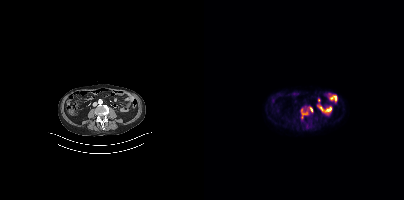
- Left: CT. Right: PSMA PET, same axial level, [18F]PSMA-1007 tracer
- acquired on Siemens Biograph mCT Flow 20
- slice position z = -1371 mm
Findings: Coordinates are pixels of the whole 404×200 image, on the PET (right) panel. PSMA-avid tumor lesion bounding boxes (x0,y0,x1,y1): [301,109,307,118]; [309,107,312,112]. Small PSMA-avid focus (2 to 4 PET voxels across) near (center x, center y): (305, 107).